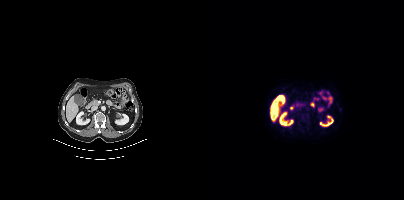
- Paired axial CT (left) and PSMA PET (right), [18F]PSMA-1007 tracer
- slice position z = -1177 mm
- PET matrix 200×200, 4.1 mm in-plane voxel size
Findings: No PSMA-avid tumor lesions on this slice.